Left: CT. Right: PSMA PET, same axial level, 18F tracer. Slice 24 of 421. PET matrix 200×200, 4.1 mm in-plane voxel size.
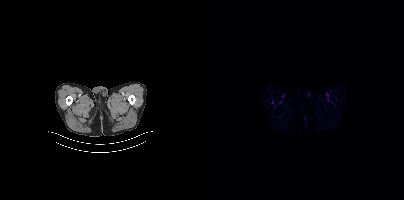
Only PSMA-avid lesion pieces thinner than 2 PET voxels on this slice (not listed).